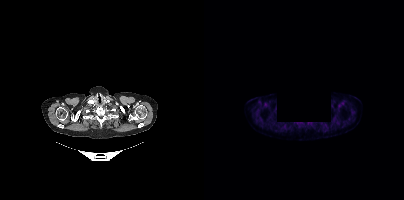
De-identified by setting a rectangular region to black.
This slice has no annotated PSMA-avid lesion.